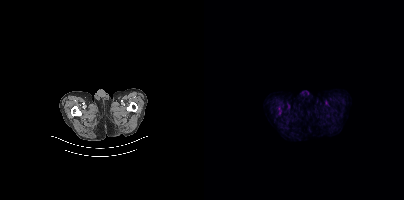
modality: PSMA PET/CT | tracer: 18F-PSMA | view: axial | PET matrix: 200×200
Coordinates are pixels of the whole 404×200 image, on the PET (right) panel. (showing 1 of 2 foci) Small PSMA-avid focus (2 to 4 PET voxels across) near (center x, center y): (279, 112).